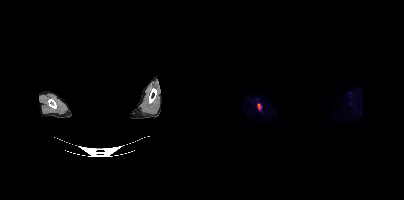
- Left: CT. Right: PSMA PET, same axial level, 18F tracer
- slice position z = -216 mm
- PET matrix 200×200, 4.1 mm in-plane voxel size
- facial anatomy redacted by setting a rectangular region of the head to black
Findings: Coordinates are pixels of the whole 404×200 image, on the PET (right) panel. PSMA-avid tumor lesion bounding box (x0,y0,x1,y1): [257,103,262,111].